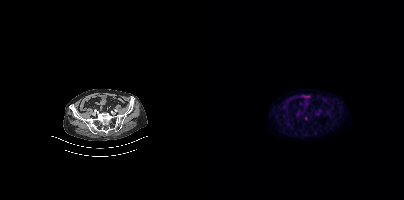
Coordinates are pixels of the whole 404×200 image, on the PET (right) panel. Small PSMA-avid focus (2 to 4 PET voxels across) near (center x, center y): (305, 118). Paired axial CT (left) and PSMA PET (right), 18F-PSMA tracer. Slice 97 of 401. PET matrix 200×200, 4.1 mm in-plane voxel size.